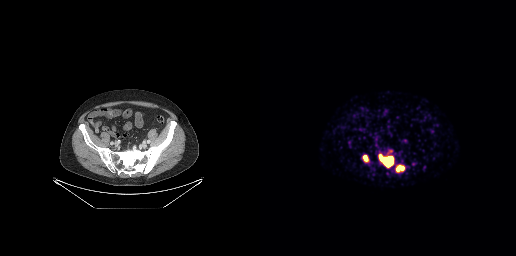
Coordinates are pixels of the whole 516×256 image, on the PET (right) panel. PSMA-avid tumor lesion bounding boxes (x1, y1, x2, y2): x1=379 y1=154 x2=393 y2=167 / x1=396 y1=165 x2=404 y2=171 / x1=364 y1=156 x2=367 y2=160.